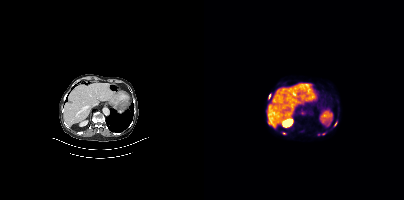
Coordinates are pixels of the whole 404×200 image, on the PET (right) panel. PSMA-avid tumor lesion bounding boxes (partial; 1 more focus not listed):
| # | x0 | y0 | x1 | y1 |
|---|---|---|---|---|
| 1 | 268 | 120 | 270 | 124 |
| 2 | 334 | 122 | 336 | 126 |
Small PSMA-avid foci (2 to 4 PET voxels across) near (center x, center y): (283, 133); (323, 133); (269, 96).
Left: CT. Right: PSMA PET, same axial level, [68Ga]Ga-PSMA-11 tracer. Acquired on Siemens Biograph mCT Flow 20.